Paired axial CT (left) and PSMA PET (right), 68Ga-PSMA tracer. Acquired on Siemens Biograph 64-4R TruePoint.
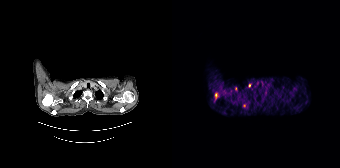
Coordinates are pixels of the whole 340×168 image, on the PET (right) panel. PSMA-avid tumor lesion bounding box (x0, y0)-(x1, y1): (215, 93)-(218, 99). Small PSMA-avid foci (2 to 4 PET voxels across) near (center x, center y): (244, 105); (235, 88); (249, 85).